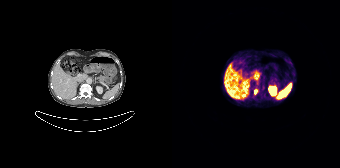
Coordinates are pixels of the whole 340×168 image, on the PET (right) panel. Small PSMA-avid focus (2 to 4 PET voxels across) near (center x, center y): (255, 91).
modality: PSMA PET/CT | tracer: 68Ga | view: axial | PET matrix: 168×168